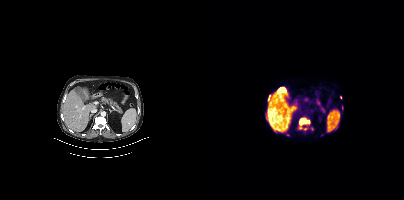
Coordinates are pixels of the whole 404×200 image, on the PET (right) panel. (showing 2 of 3 foci) PSMA-avid tumor lesion bounding boxes (x1, y1, x2, y2): x1=299 y1=118 x2=309 y2=124 | x1=268 y1=95 x2=270 y2=101.